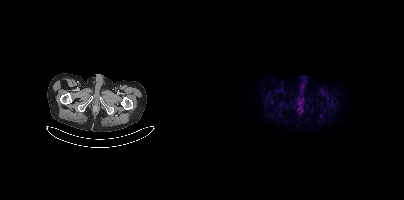
This slice has no annotated PSMA-avid lesion. Paired axial CT (left) and PSMA PET (right), [18F]PSMA-1007 tracer.